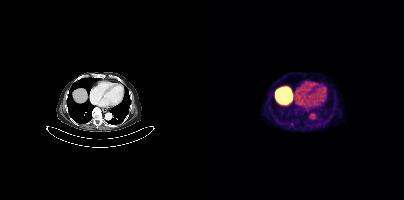
Coordinates are pixels of the whole 404×200 image, on the PET (right) panel. Small PSMA-avid focus (2 to 4 PET voxels across) near (center x, center y): (292, 124).
modality: PSMA PET/CT | tracer: [18F]PSMA-1007 | view: axial | PET matrix: 200×200